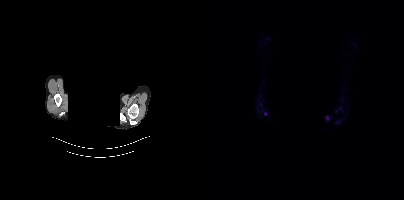
Two-panel axial: CT | PSMA PET, 18F tracer. Acquired on Siemens Biograph mCT Flow 20. Slice position z = -250 mm. A rectangle over the head was blacked out to remove identifiable facial features. Coordinates are pixels of the whole 404×200 image, on the PET (right) panel. Small PSMA-avid foci (2 to 4 PET voxels across) near (center x, center y): (265, 113) / (327, 118).